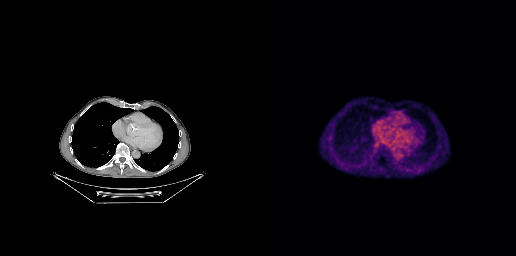
Paired axial CT (left) and PSMA PET (right), 18F-PSMA tracer. Acquired on GE Discovery 690. Slice position z = -347 mm. No tumor lesions annotated on this slice.